Technique: Two-panel axial: CT | PSMA PET, 18F tracer. PET matrix 200×200, 4.1 mm in-plane voxel size.
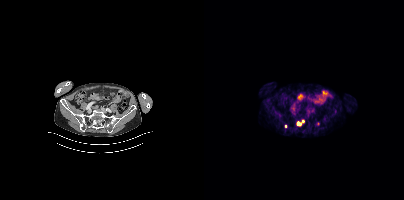
Findings: Coordinates are pixels of the whole 404×200 image, on the PET (right) panel. PSMA-avid tumor lesion bounding box (x1, y1, x2, y2): x1=296 y1=119 x2=304 y2=126. Small PSMA-avid focus (2 to 4 PET voxels across) near (center x, center y): (286, 126).